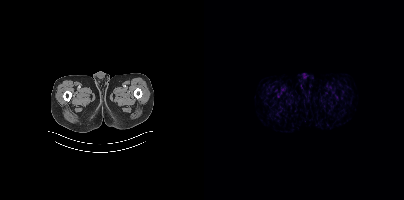
{"image_size":[404,200],"boxes_on":"pet_panel","coord_format":"x0,y0,x1,y1","psma_avid_lesions":false,"modality":"PSMA PET/CT","view":"axial","tracer":"18F"}